Left: CT. Right: PSMA PET, same axial level, 18F tracer. Slice position z = -502 mm. PET matrix 200×200, 4.1 mm in-plane voxel size.
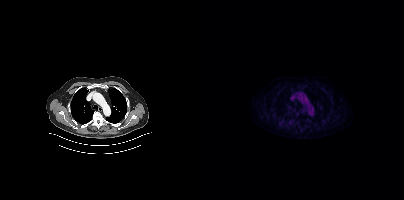
Negative for PSMA-avid disease on this slice.